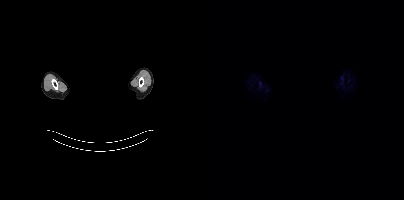
The face region was removed for patient privacy by blanking a rectangle over the head.
No PSMA-avid tumor lesions on this slice.